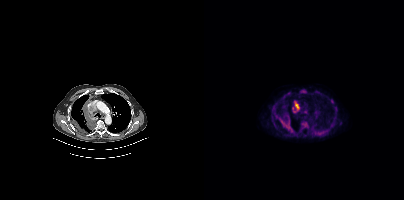
{"modality":"PSMA PET/CT","view":"axial","tracer":"18F-PSMA","image_size":[404,200],"boxes_on":"pet_panel","coord_format":"x0,y0,x1,y1","partial":true,"lesion_bboxes":[[281,118,292,131],[295,102,299,109],[300,91,304,93]]}